Left: CT. Right: PSMA PET, same axial level, 18F tracer. PET matrix 200×200, 4.1 mm in-plane voxel size.
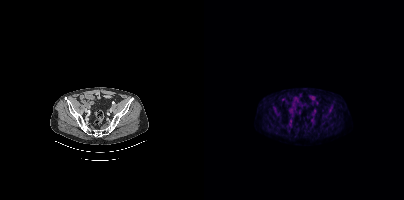
Negative for PSMA-avid disease on this slice.